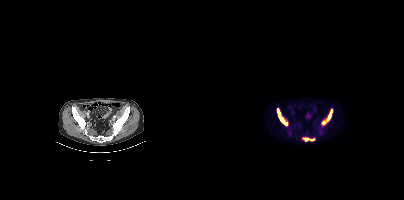
Coordinates are pixels of the whole 404×200 image, on the PET (right) panel. PSMA-avid tumor lesion bounding boxes (x1, y1, x2, y2): x1=321 y1=109 x2=332 y2=125; x1=277 y1=109 x2=287 y2=125. Small PSMA-avid foci (2 to 4 PET voxels across) near (center x, center y): (306, 139); (313, 139).
modality: PSMA PET/CT | tracer: 18F-PSMA | view: axial